Technique: Paired axial CT (left) and PSMA PET (right), 18F tracer. acquired on Siemens Biograph mCT Flow 20. slice position z = 282 mm.
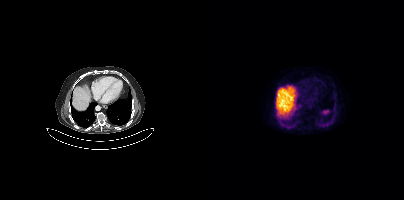
Findings: Negative for PSMA-avid disease on this slice.